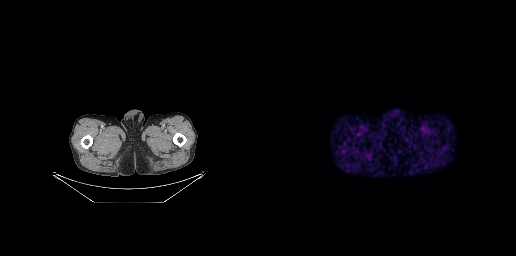
{"image_size":[516,256],"boxes_on":"pet_panel","coord_format":"x0,y0,x1,y1","psma_avid_lesions":false,"modality":"PSMA PET/CT","view":"axial","tracer":"68Ga"}